- Two-panel axial: CT | PSMA PET, 18F-PSMA tracer
- PET matrix 200×200, 4.1 mm in-plane voxel size
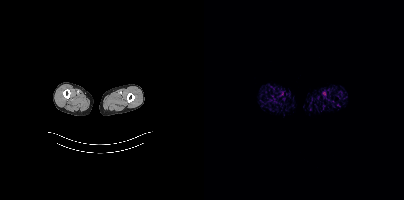
Findings: No tumor lesions annotated on this slice.